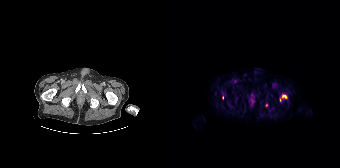
Two-panel axial: CT | PSMA PET, [18F]PSMA-1007 tracer. Slice 25 of 165. This slice has no annotated PSMA-avid lesion.